Technique: Left: CT. Right: PSMA PET, same axial level, [18F]PSMA-1007 tracer. PET matrix 256×256, 2.7 mm in-plane voxel size.
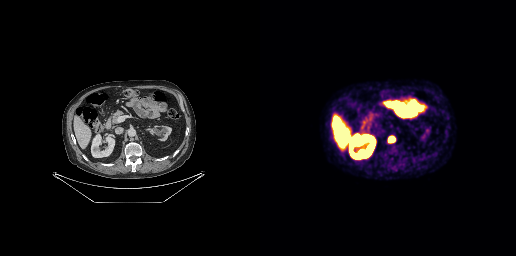
Findings: Coordinates are pixels of the whole 516×256 image, on the PET (right) panel. PSMA-avid tumor lesion bounding box (x1, y1, x2, y2): x1=388 y1=135 x2=395 y2=143.